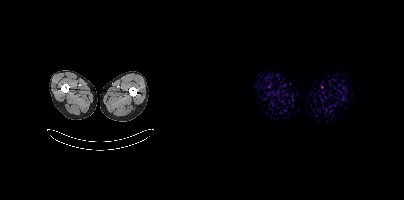
No tumor lesions annotated on this slice.